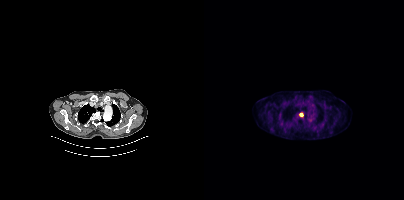
Technique: Left: CT. Right: PSMA PET, same axial level, 18F-PSMA tracer. PET matrix 200×200, 4.1 mm in-plane voxel size.
Findings: Coordinates are pixels of the whole 404×200 image, on the PET (right) panel. Small PSMA-avid focus (2 to 4 PET voxels across) near (center x, center y): (301, 114).